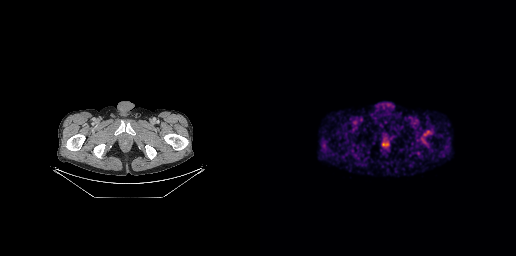
No PSMA-avid tumor lesions on this slice. Paired axial CT (left) and PSMA PET (right), [68Ga]Ga-PSMA-11 tracer. PET matrix 256×256, 2.7 mm in-plane voxel size.